Paired axial CT (left) and PSMA PET (right), 18F-PSMA tracer. Acquired on Siemens Biograph mCT Flow 20. Slice 379 of 413. PET matrix 200×200, 4.1 mm in-plane voxel size. Facial anatomy redacted by setting a rectangular region of the head to black.
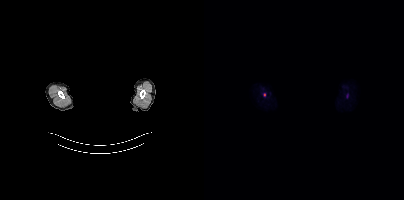
Coordinates are pixels of the whole 404×200 image, on the PET (right) panel. Small PSMA-avid focus (2 to 4 PET voxels across) near (center x, center y): (264, 94).